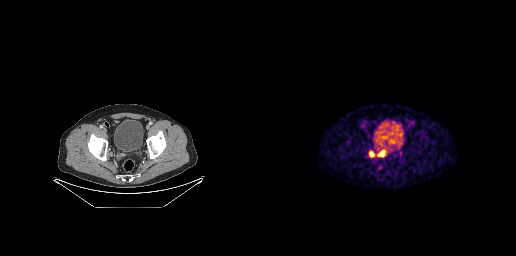
Findings: Coordinates are pixels of the whole 516×256 image, on the PET (right) panel. PSMA-avid tumor lesion bounding box (x0,y0,x1,y1): [377,151,384,156]. Small PSMA-avid focus (2 to 4 PET voxels across) near (center x, center y): (371, 154).
Technique: Two-panel axial: CT | PSMA PET, 68Ga tracer. slice position z = -880 mm. PET matrix 256×256, 2.7 mm in-plane voxel size.